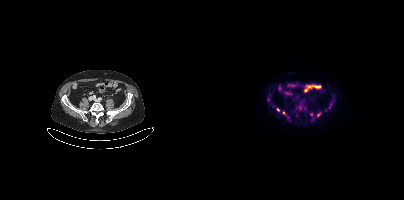
Coordinates are pixels of the whole 404×200 image, on the PET (right) panel. (showing 3 of 4 foci) Small PSMA-avid foci (2 to 4 PET voxels across) near (center x, center y): (278, 109) / (268, 99) / (283, 112).